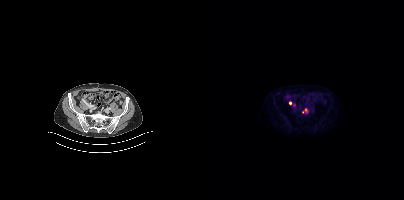
{"modality":"PSMA PET/CT","view":"axial","tracer":"18F-PSMA","image_size":[404,200],"boxes_on":"pet_panel","coord_format":"x0,y0,x1,y1","partial":true,"lesion_bboxes":[],"small_foci_centers":[[290,103],[305,109]]}